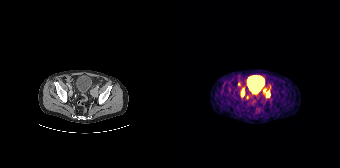
Coordinates are pixels of the whole 340×168 image, on the PET (right) panel. (showing 2 of 3 foci) PSMA-avid tumor lesion bounding boxes (x0, y0)-(x1, y1): (263, 89)-(270, 97) | (241, 88)-(244, 96).